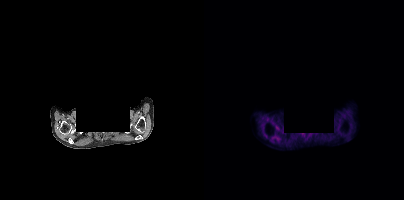
No tumor lesions annotated on this slice.
Facial anatomy redacted by setting a rectangular region of the head to black.